Paired axial CT (left) and PSMA PET (right), [18F]PSMA-1007 tracer. Slice 231 of 381. PET matrix 200×200, 4.1 mm in-plane voxel size.
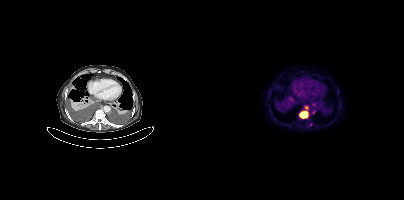
Coordinates are pixels of the whole 404×200 image, on the PET (right) panel. PSMA-avid tumor lesion bounding box (x1, y1, x2, y2): x1=299 y1=106 x2=308 y2=118.